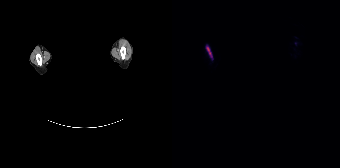
{"modality":"PSMA PET/CT","view":"axial","tracer":"18F","image_size":[340,168],"boxes_on":"pet_panel","coord_format":"x0,y0,x1,y1","lesion_bboxes":[[206,46,212,57]],"deidentification":"head region blacked out before release"}